Technique: Two-panel axial: CT | PSMA PET, [18F]PSMA-1007 tracer. acquired on Siemens Biograph mCT Flow 20. slice 186 of 415. PET matrix 200×200, 4.1 mm in-plane voxel size.
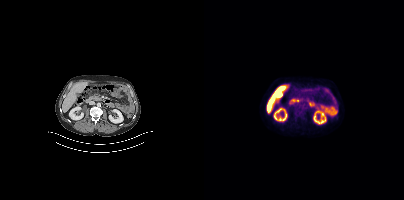
Findings: Negative for PSMA-avid disease on this slice.